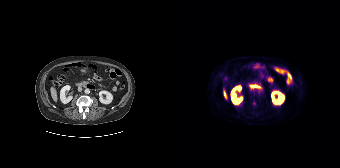
{"modality":"PSMA PET/CT","view":"axial","tracer":"18F-PSMA","image_size":[340,168],"boxes_on":"pet_panel","coord_format":"x0,y0,x1,y1","partial":true,"lesion_bboxes":[]}